- Two-panel axial: CT | PSMA PET, 18F tracer
- slice position z = -812 mm
- PET matrix 200×200, 4.1 mm in-plane voxel size
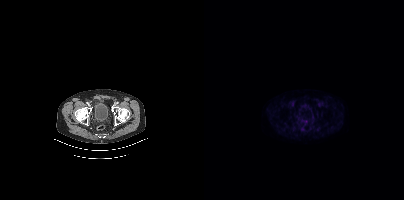
Findings: Coordinates are pixels of the whole 404×200 image, on the PET (right) panel. Small PSMA-avid focus (2 to 4 PET voxels across) near (center x, center y): (305, 121).